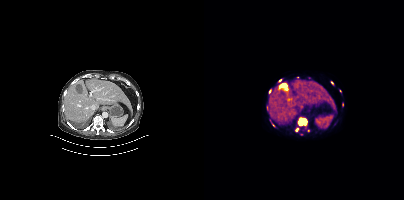
Findings: Coordinates are pixels of the whole 404×200 image, on the PET (right) panel. (showing 7 of 10 foci) PSMA-avid tumor lesion bounding box (x0,y0,x1,y1): [298,117,307,125]. Small PSMA-avid foci (2 to 4 PET voxels across) near (center x, center y): (296, 129); (332, 82); (280, 80); (269, 91); (273, 125); (340, 90).
- Two-panel axial: CT | PSMA PET, 18F-PSMA tracer
- acquired on Siemens Biograph mCT Flow 20
- slice 264 of 444
- PET matrix 200×200, 4.1 mm in-plane voxel size